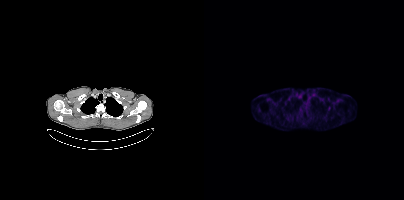
{"image_size":[404,200],"boxes_on":"pet_panel","coord_format":"x0,y0,x1,y1","psma_avid_lesions":false,"modality":"PSMA PET/CT","view":"axial","tracer":"18F"}